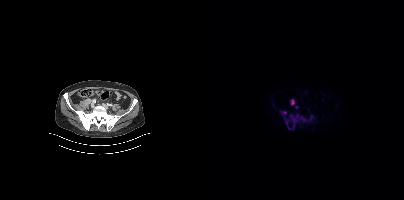
{"image_size":[404,200],"boxes_on":"pet_panel","coord_format":"x0,y0,x1,y1","lesion_bboxes":[[284,113,313,129],[291,99,294,104],[282,111,286,114]],"modality":"PSMA PET/CT","view":"axial","tracer":"[18F]PSMA-1007"}